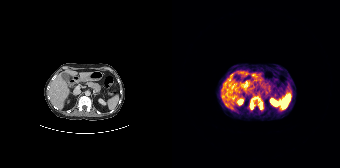
modality: PSMA PET/CT | tracer: 68Ga-PSMA | view: axial
Coordinates are pixels of the whole 340×168 image, on the PET (right) panel. PSMA-avid tumor lesion bounding box (x1, y1, x2, y2): x1=249 y1=96 x2=263 y2=109.